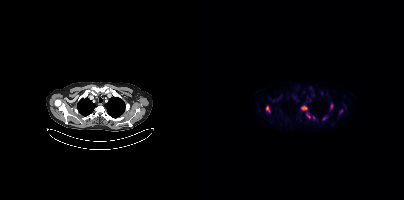
Coordinates are pixels of the whole 404×200 image, on the PET (right) panel. PSMA-avid tumor lesion bounding boxes (x1, y1, x2, y2): x1=301 y1=106 x2=307 y2=110 | x1=266 y1=106 x2=269 y2=111 | x1=330 y1=104 x2=333 y2=108. Small PSMA-avid foci (2 to 4 PET voxels across) near (center x, center y): (341, 111) | (314, 117) | (324, 118) | (308, 115).